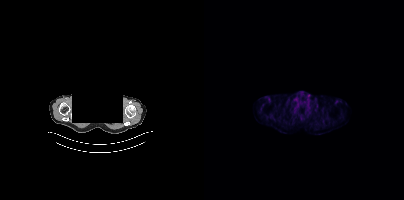
{"modality":"PSMA PET/CT","view":"axial","tracer":"18F","image_size":[404,200],"boxes_on":"pet_panel","coord_format":"x0,y0,x1,y1","psma_avid_lesions":false,"de-identification":"head region blanked (face removed)"}